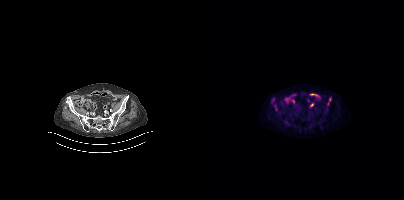
{"modality":"PSMA PET/CT","view":"axial","tracer":"[18F]PSMA-1007","image_size":[404,200],"boxes_on":"pet_panel","coord_format":"x0,y0,x1,y1","lesion_bboxes":[[273,105,277,110],[327,97,331,104]],"small_foci_centers":[[273,99]]}